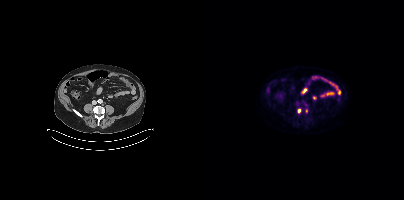
Coordinates are pixels of the whole 404×200 image, on the PET (right) panel. PSMA-avid tumor lesion bounding box (x1, y1, x2, y2): x1=297 y1=108 x2=301 y2=113. Small PSMA-avid focus (2 to 4 PET voxels across) near (center x, center y): (306, 110).